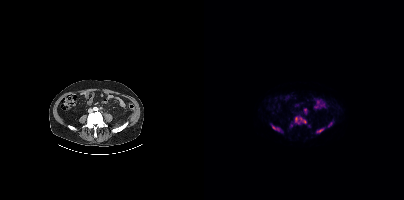
Technique: Paired axial CT (left) and PSMA PET (right), [18F]PSMA-1007 tracer. acquired on Siemens Biograph mCT Flow 20. PET matrix 200×200, 4.1 mm in-plane voxel size.
Findings: Coordinates are pixels of the whole 404×200 image, on the PET (right) panel. (showing 6 of 7 foci) PSMA-avid tumor lesion bounding boxes (x1, y1, x2, y2): x1=295 y1=116 x2=306 y2=123 | x1=316 y1=128 x2=324 y2=133 | x1=328 y1=122 x2=332 y2=126 | x1=304 y1=108 x2=306 y2=112. Small PSMA-avid foci (2 to 4 PET voxels across) near (center x, center y): (274, 127) | (277, 128).